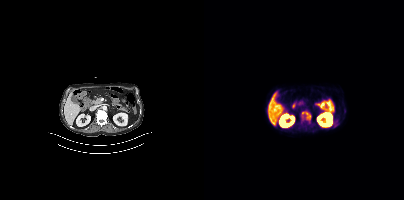
Coordinates are pixels of the whole 404×200 image, on the PET (right) panel. PSMA-avid tumor lesion bounding box (x1, y1, x2, y2): x1=301 y1=112 x2=311 y2=119. Small PSMA-avid focus (2 to 4 PET voxels across) near (center x, center y): (344, 112).
modality: PSMA PET/CT | tracer: [18F]PSMA-1007 | view: axial | PET matrix: 200×200